Two-panel axial: CT | PSMA PET, 18F tracer. PET matrix 200×200, 4.1 mm in-plane voxel size.
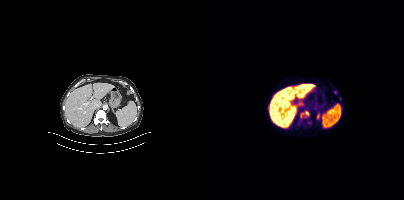
Coordinates are pixels of the whole 404×200 image, on the PET (right) panel. (showing 1 of 3 foci) PSMA-avid tumor lesion bounding box (x0,y0,x1,y1): [300,111,309,117].